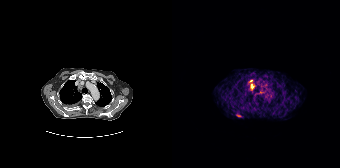
Coordinates are pixels of the whole 340×168 image, on the PET (right) panel. PSMA-avid tumor lesion bounding boxes (x0, y0)-(x1, y1): (249, 80)-(254, 90) | (236, 113)-(241, 117) | (259, 91)-(263, 93). Paired axial CT (left) and PSMA PET (right), 68Ga tracer. PET matrix 168×168, 4.1 mm in-plane voxel size.